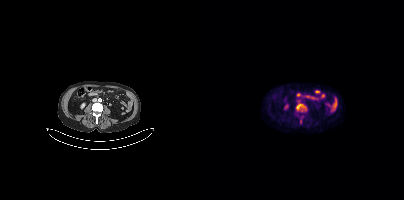
{"modality":"PSMA PET/CT","view":"axial","tracer":"18F","image_size":[404,200],"boxes_on":"pet_panel","coord_format":"x0,y0,x1,y1","lesion_bboxes":[[296,103,306,111]]}